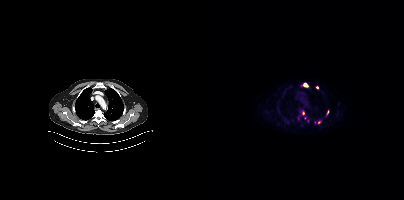
{"image_size":[404,200],"boxes_on":"pet_panel","coord_format":"x0,y0,x1,y1","partial":true,"lesion_bboxes":[[301,82,308,87],[326,110,328,116]],"small_foci_centers":[[317,87],[303,112],[298,117],[319,122]],"modality":"PSMA PET/CT","view":"axial","tracer":"18F-PSMA"}